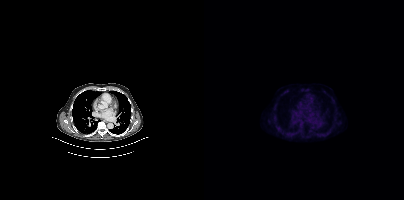
Paired axial CT (left) and PSMA PET (right), [18F]PSMA-1007 tracer. Acquired on Siemens Biograph mCT Flow 20. This slice has no annotated PSMA-avid lesion.